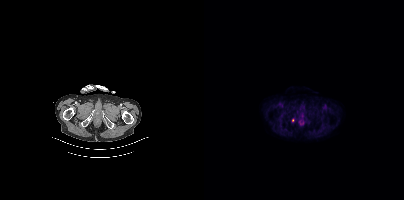
Technique: Left: CT. Right: PSMA PET, same axial level, 18F-PSMA tracer. acquired on Siemens Biograph mCT Flow 20.
Findings: Coordinates are pixels of the whole 404×200 image, on the PET (right) panel. Small PSMA-avid foci (2 to 4 PET voxels across) near (center x, center y): (293, 120); (297, 111).